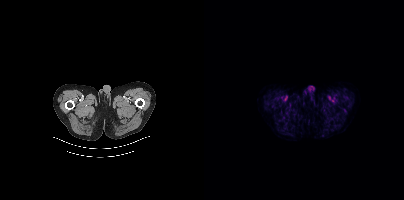
Technique: Left: CT. Right: PSMA PET, same axial level, 18F tracer. slice 32 of 454.
Findings: This slice has no annotated PSMA-avid lesion.